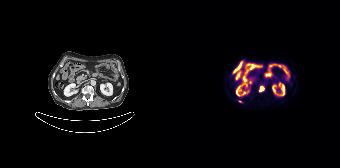
{"modality":"PSMA PET/CT","view":"axial","tracer":"18F-PSMA","image_size":[340,168],"boxes_on":"pet_panel","coord_format":"x0,y0,x1,y1","lesion_bboxes":[[260,87,263,91]],"small_foci_centers":[[241,101]]}